Face de-identified by blanking a block of the head.
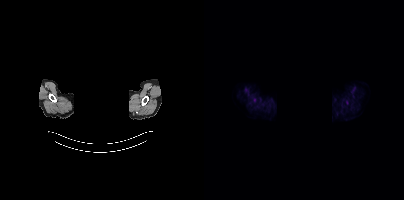
This slice has no annotated PSMA-avid lesion.